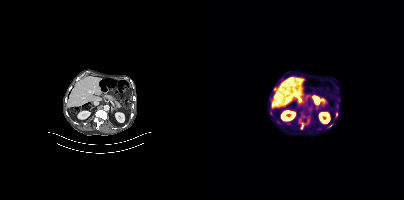
Findings: Coordinates are pixels of the whole 404×200 image, on the PET (right) panel. (showing 3 of 5 foci) PSMA-avid tumor lesion bounding boxes (x1, y1, x2, y2): x1=300 y1=122 x2=307 y2=129; x1=328 y1=124 x2=332 y2=127. Small PSMA-avid focus (2 to 4 PET voxels across) near (center x, center y): (273, 89).
- Left: CT. Right: PSMA PET, same axial level, [18F]PSMA-1007 tracer
- acquired on Siemens Biograph mCT Flow 20